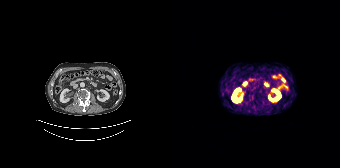
{"image_size":[340,168],"boxes_on":"pet_panel","coord_format":"x0,y0,x1,y1","psma_avid_lesions":false,"modality":"PSMA PET/CT","view":"axial","tracer":"[68Ga]Ga-PSMA-11"}